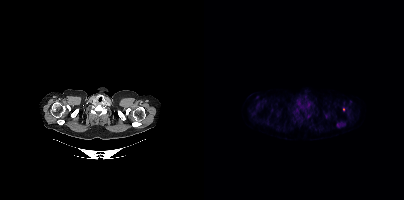
Coordinates are pixels of the whole 404×200 image, on the PET (right) panel. PSMA-avid tumor lesion bounding boxes (x0, y0)-(x1, y1): (336, 122)-(344, 127) / (301, 105)-(305, 109) / (300, 118)-(303, 122). Small PSMA-avid focus (2 to 4 PET voxels across) near (center x, center y): (344, 109).